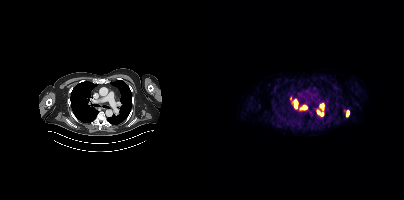
Coordinates are pixels of the whole 404×200 image, on the PET (right) panel. PSMA-avid tumor lesion bounding boxes (x0, y0)-(x1, y1): (294, 100)-(297, 108) | (317, 111)-(323, 115) | (300, 106)-(306, 109). Small PSMA-avid foci (2 to 4 PET voxels across) near (center x, center y): (321, 105) | (290, 98) | (347, 113) | (298, 93) | (322, 108).